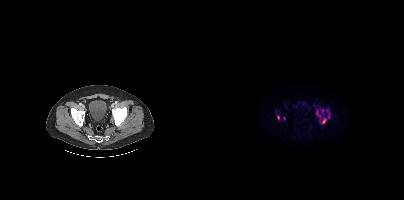
Coordinates are pixels of the whole 404×200 image, on the PET (right) panel. (showing 5 of 6 foci) PSMA-avid tumor lesion bounding boxes (x0, y0)-(x1, y1): (316, 109)-(323, 116) | (322, 118)-(326, 123) | (277, 115)-(279, 119) | (328, 113)-(329, 118). Small PSMA-avid focus (2 to 4 PET voxels across) near (center x, center y): (326, 110).